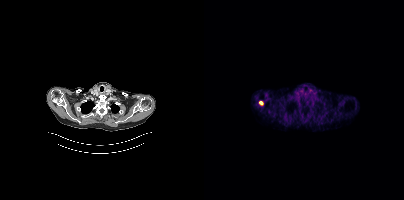
{"modality":"PSMA PET/CT","view":"axial","tracer":"[18F]PSMA-1007","image_size":[404,200],"boxes_on":"pet_panel","coord_format":"x0,y0,x1,y1","lesion_bboxes":[[259,101,263,104]]}